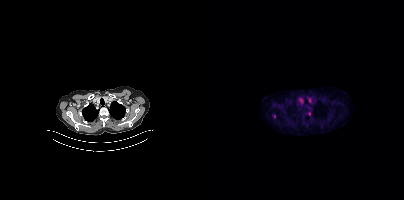
Coordinates are pixels of the whole 404×200 image, on the PET (right) panel. PSMA-avid tumor lesion bounding box (x1, y1, x2, y2): x1=272 y1=114 x2=275 y2=118. Small PSMA-avid focus (2 to 4 PET voxels across) near (center x, center y): (309, 113).